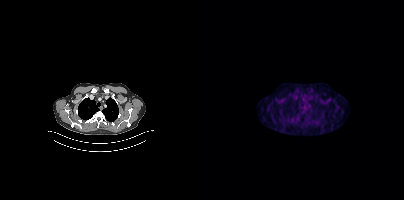
Technique: Two-panel axial: CT | PSMA PET, 18F-PSMA tracer. slice 340 of 429.
Findings: No PSMA-avid tumor lesions on this slice.